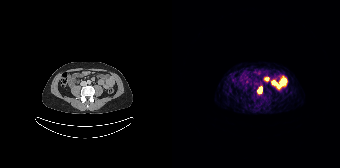
Left: CT. Right: PSMA PET, same axial level, 68Ga-PSMA tracer. PET matrix 168×168, 4.1 mm in-plane voxel size.
Coordinates are pixels of the whole 340×168 image, on the PET (right) panel. PSMA-avid tumor lesion bounding boxes:
| # | x0 | y0 | x1 | y1 |
|---|---|---|---|---|
| 1 | 257 | 86 | 262 | 93 |